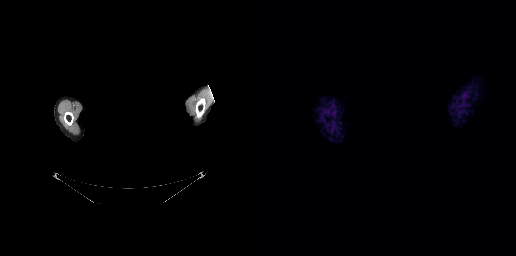
Technique: Paired axial CT (left) and PSMA PET (right), 18F tracer. slice position z = -194 mm. PET matrix 256×256, 2.7 mm in-plane voxel size.
Note: An anonymization step blacked out a rectangle over the head in this scan.
Findings: No tumor lesions annotated on this slice.